Technique: Left: CT. Right: PSMA PET, same axial level, 18F-PSMA tracer. acquired on Siemens Biograph mCT Flow 20. PET matrix 200×200, 4.1 mm in-plane voxel size.
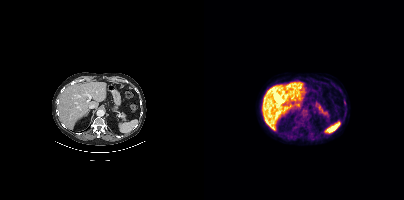
Findings: Negative for PSMA-avid disease on this slice.